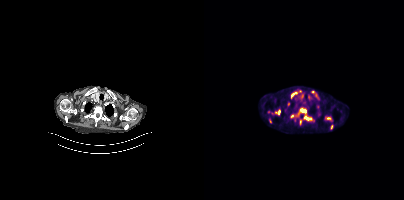
{"modality":"PSMA PET/CT","view":"axial","tracer":"18F","image_size":[404,200],"boxes_on":"pet_panel","coord_format":"x0,y0,x1,y1","partial":true,"lesion_bboxes":[[290,107,312,121],[275,111,279,115],[269,119,272,123],[291,92,296,96],[300,120,301,124]],"small_foci_centers":[[288,103],[313,91]]}